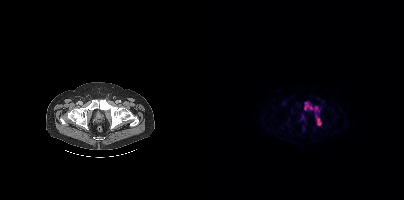
Paired axial CT (left) and PSMA PET (right), 18F tracer. Acquired on Siemens Biograph mCT Flow 20. Slice position z = -1478 mm. Coordinates are pixels of the whole 404×200 image, on the PET (right) panel. PSMA-avid tumor lesion bounding boxes (x1, y1, x2, y2): x1=304 y1=102 x2=312 y2=109 | x1=316 y1=116 x2=321 y2=125. Small PSMA-avid foci (2 to 4 PET voxels across) near (center x, center y): (316, 107) | (303, 117).